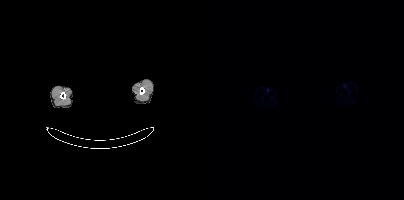
{"modality":"PSMA PET/CT","view":"axial","tracer":"68Ga-PSMA","image_size":[404,200],"boxes_on":"pet_panel","coord_format":"x0,y0,x1,y1","de-identification":"head region blanked (face removed)","psma_avid_lesions":false}